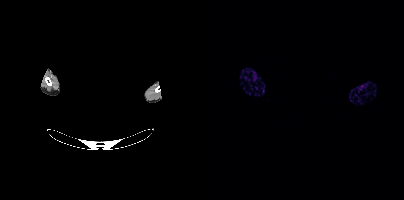
This slice has no annotated PSMA-avid lesion.
The face region was removed for patient privacy by blanking a rectangle over the head.